- Paired axial CT (left) and PSMA PET (right), 18F-PSMA tracer
- PET matrix 200×200, 4.1 mm in-plane voxel size
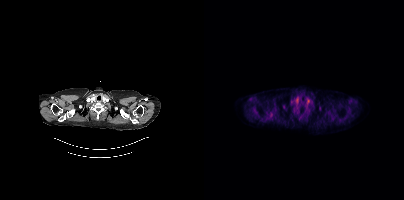
Findings: This slice has no annotated PSMA-avid lesion.